Facial anatomy redacted by setting a rectangular region of the head to black.
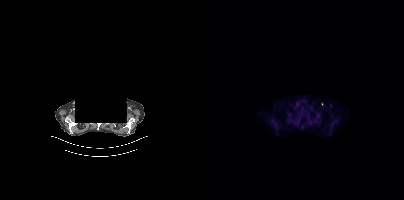
Coordinates are pixels of the whole 404×200 image, on the PET (right) panel. (showing 1 of 2 foci) Small PSMA-avid focus (2 to 4 PET voxels across) near (center x, center y): (330, 105).